Head region blanked for anonymization (face removed).
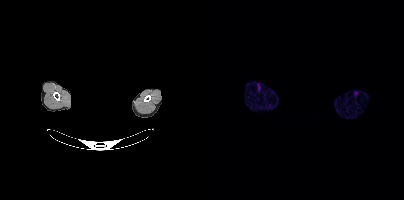
This slice has no annotated PSMA-avid lesion.